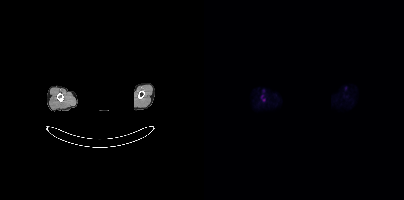
{"modality":"PSMA PET/CT","view":"axial","tracer":"18F-PSMA","image_size":[404,200],"boxes_on":"pet_panel","coord_format":"x0,y0,x1,y1","lesion_bboxes":[],"small_foci_centers":[[263,100],[261,96]],"deidentification":"head region blanked (face removed)"}